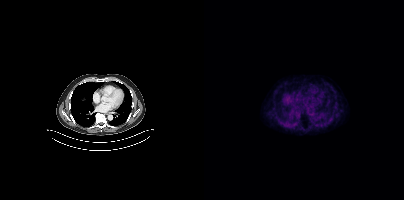
Findings: No tumor lesions annotated on this slice.
Technique: Paired axial CT (left) and PSMA PET (right), 68Ga-PSMA tracer. acquired on Siemens Biograph mCT Flow 20.